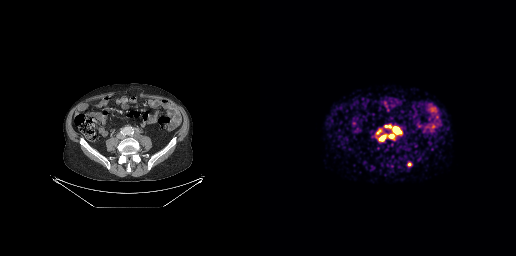
Findings: Coordinates are pixels of the whole 516×256 image, on the PET (right) panel. PSMA-avid tumor lesion bounding boxes (x0,y0,x1,y1): [379,135,385,140]; [394,127,401,132]; [384,125,391,128]; [376,129,381,134]; [389,134,393,137]; [407,162,411,166].
Technique: Paired axial CT (left) and PSMA PET (right), [68Ga]Ga-PSMA-11 tracer. acquired on GE Discovery 690.